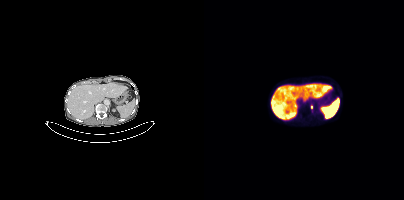
{"modality":"PSMA PET/CT","view":"axial","tracer":"18F-PSMA","image_size":[404,200],"boxes_on":"pet_panel","coord_format":"x0,y0,x1,y1","lesion_bboxes":[],"small_foci_centers":[[311,107]]}